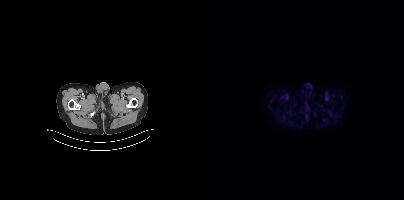
Negative for PSMA-avid disease on this slice.